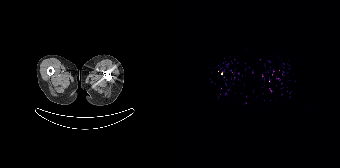
{"modality":"PSMA PET/CT","view":"axial","tracer":"18F-PSMA","image_size":[340,168],"boxes_on":"pet_panel","coord_format":"x0,y0,x1,y1","psma_avid_lesions":false}